- Paired axial CT (left) and PSMA PET (right), [68Ga]Ga-PSMA-11 tracer
- PET matrix 168×168, 4.1 mm in-plane voxel size
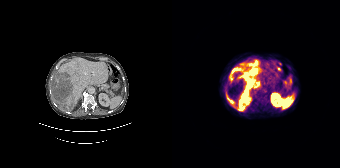
Findings: Coordinates are pixels of the whole 340×168 image, on the PET (right) panel. (showing 3 of 4 foci) PSMA-avid tumor lesion bounding boxes (x0, y0)-(x1, y1): (229, 59)-(261, 111); (226, 96)-(235, 107); (240, 62)-(244, 65).